- Paired axial CT (left) and PSMA PET (right), [18F]PSMA-1007 tracer
- slice 250 of 385
- PET matrix 200×200, 4.1 mm in-plane voxel size
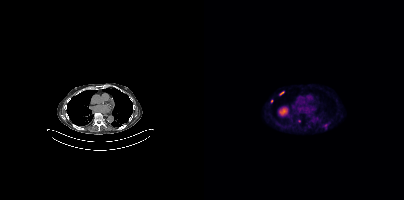
Findings: Coordinates are pixels of the whole 404×200 image, on the PET (right) panel. PSMA-avid tumor lesion bounding box (x0,y0,x1,y1): [279,91,284,95]. Small PSMA-avid foci (2 to 4 PET voxels across) near (center x, center y): (299, 121), (271, 101), (309, 126).